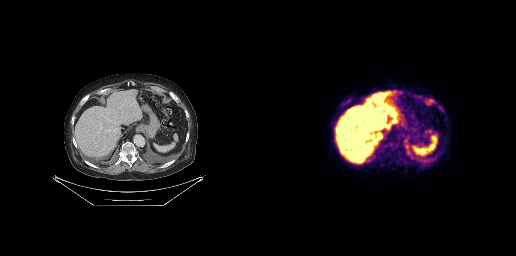
Left: CT. Right: PSMA PET, same axial level, 18F-PSMA tracer. Slice position z = -499 mm. PET matrix 256×256, 2.7 mm in-plane voxel size. Coordinates are pixels of the whole 516×256 image, on the PET (right) panel. PSMA-avid tumor lesion bounding boxes (x0,y0,x1,y1): [419,157,428,164], [425,99,433,104], [430,154,439,162].